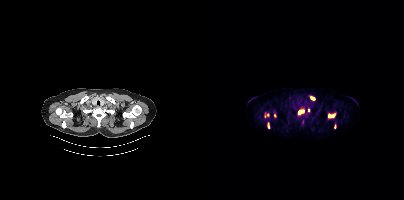
{"image_size":[404,200],"boxes_on":"pet_panel","coord_format":"x0,y0,x1,y1","partial":true,"lesion_bboxes":[[328,113,335,118],[298,109,304,114],[310,96,315,100],[268,123,269,128],[308,108,309,112]],"small_foci_centers":[[267,115],[334,126],[274,115]],"modality":"PSMA PET/CT","view":"axial","tracer":"18F-PSMA"}